modality: PSMA PET/CT | tracer: 68Ga-PSMA | view: axial | PET matrix: 200×200
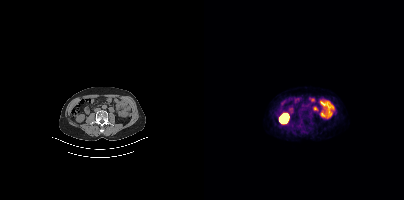
No tumor lesions annotated on this slice.